Two-panel axial: CT | PSMA PET, [18F]PSMA-1007 tracer. PET matrix 200×200, 4.1 mm in-plane voxel size.
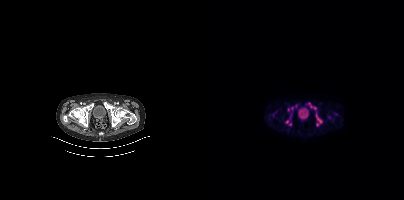
Coordinates are pixels of the whole 404×200 image, on the PET (right) panel. (showing 8 of 9 foci) PSMA-avid tumor lesion bounding boxes (x0,y0,x1,y1): [306,102,317,115], [316,118,322,126], [301,114,307,119], [285,120,291,125], [291,104,297,110]. Small PSMA-avid foci (2 to 4 PET voxels across) near (center x, center y): (329, 117), (288, 109), (336, 113).